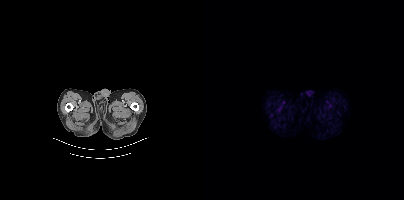
No tumor lesions annotated on this slice. Left: CT. Right: PSMA PET, same axial level, [18F]PSMA-1007 tracer.